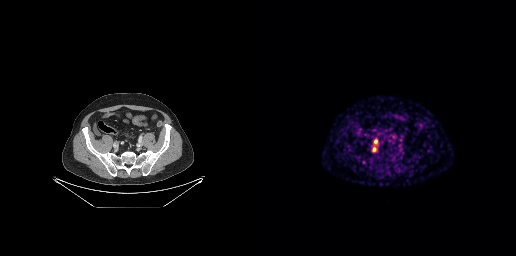
Findings: Coordinates are pixels of the whole 516×256 image, on the PET (right) panel. PSMA-avid tumor lesion bounding boxes (x0, y0)-(x1, y1): (374, 139)-(377, 143) / (372, 147)-(376, 151).
- Left: CT. Right: PSMA PET, same axial level, 68Ga tracer